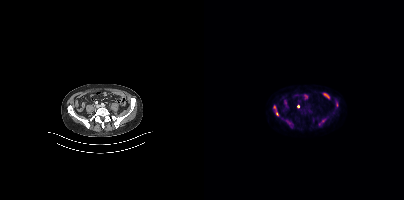
Coordinates are pixels of the whole 404×200 image, on the PET (right) panel. (showing 4 of 5 foci) PSMA-avid tumor lesion bounding boxes (x0, y0)-(x1, y1): (318, 118)-(326, 125) | (273, 105)-(278, 115) | (286, 121)-(291, 126). Small PSMA-avid focus (2 to 4 PET voxels across) near (center x, center y): (298, 106).